Two-panel axial: CT | PSMA PET, 18F tracer. Acquired on Siemens Biograph mCT Flow 20. PET matrix 200×200, 4.1 mm in-plane voxel size.
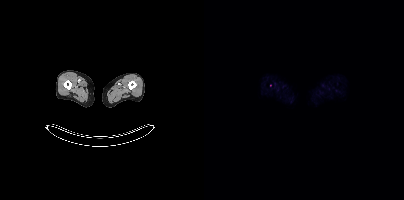
Only PSMA-avid lesion pieces thinner than 2 PET voxels on this slice (not listed).